Two-panel axial: CT | PSMA PET, 18F-PSMA tracer. PET matrix 256×256, 2.7 mm in-plane voxel size.
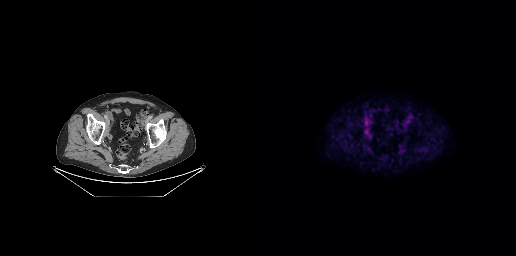
No PSMA-avid tumor lesions on this slice.